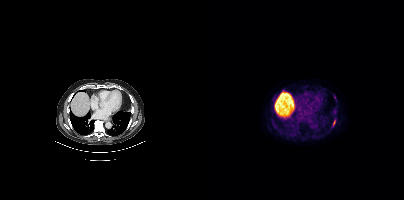
{"image_size":[404,200],"boxes_on":"pet_panel","coord_format":"x0,y0,x1,y1","lesion_bboxes":[[332,119,335,126]],"modality":"PSMA PET/CT","view":"axial","tracer":"18F-PSMA"}